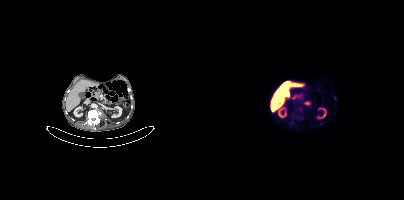
Coordinates are pixels of the whole 404×200 image, on the PET (right) panel. Small PSMA-avid focus (2 to 4 PET voxels across) near (center x, center y): (335, 97).